Technique: Left: CT. Right: PSMA PET, same axial level, 18F-PSMA tracer. acquired on Siemens Biograph mCT Flow 20.
Note: A rectangle over the head was blacked out to remove identifiable facial features.
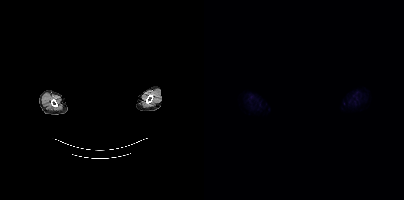
Findings: No PSMA-avid tumor lesions on this slice.